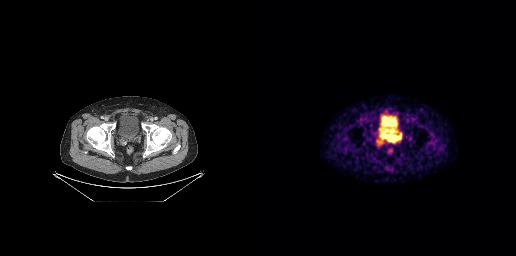
Findings: Coordinates are pixels of the whole 516×256 image, on the PET (right) panel. PSMA-avid tumor lesion bounding box (x0,y0,x1,y1): [381,133,401,141].
- Two-panel axial: CT | PSMA PET, 68Ga tracer